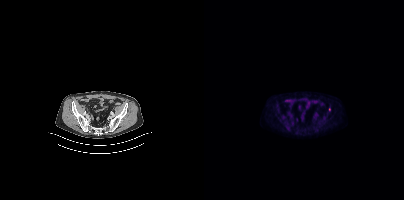
{"modality":"PSMA PET/CT","view":"axial","tracer":"[18F]PSMA-1007","image_size":[404,200],"boxes_on":"pet_panel","coord_format":"x0,y0,x1,y1","partial":true,"lesion_bboxes":[]}